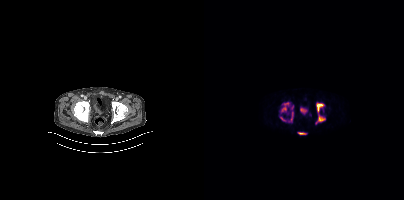
modality: PSMA PET/CT | tracer: 18F | view: axial | PET matrix: 200×200
Coordinates are pixels of the whole 404×200 image, on the PET (right) panel. (showing 6 of 7 foci) PSMA-avid tumor lesion bounding boxes (x0, y0)-(x1, y1): (281, 102)-(288, 112); (317, 103)-(323, 112); (318, 116)-(325, 121); (298, 132)-(306, 134); (291, 112)-(293, 120); (280, 117)-(285, 121).